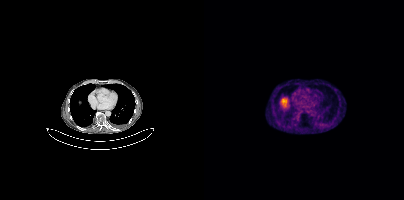
This slice has no annotated PSMA-avid lesion.